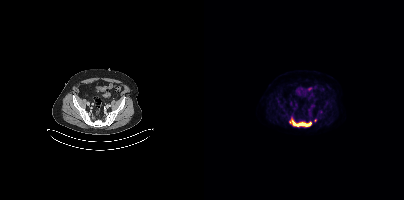
Left: CT. Right: PSMA PET, same axial level, [18F]PSMA-1007 tracer. Acquired on Siemens Biograph mCT Flow 20. PET matrix 200×200, 4.1 mm in-plane voxel size.
Coordinates are pixels of the whole 404×200 image, on the PET (right) panel. PSMA-avid tumor lesion bounding boxes:
| # | x0 | y0 | x1 | y1 |
|---|---|---|---|---|
| 1 | 289 | 118 | 311 | 126 |
Small PSMA-avid focus (2 to 4 PET voxels across) near (center x, center y): (315, 120).